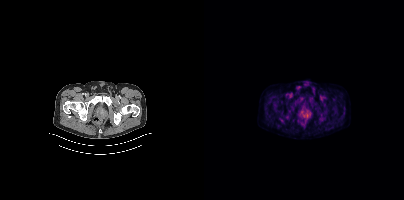
{"image_size":[404,200],"boxes_on":"pet_panel","coord_format":"x0,y0,x1,y1","lesion_bboxes":[[301,111,308,117]],"modality":"PSMA PET/CT","view":"axial","tracer":"[18F]PSMA-1007"}